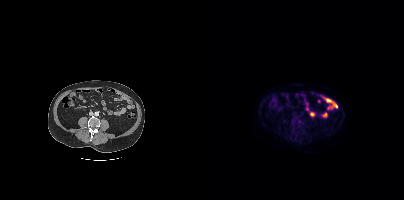
Left: CT. Right: PSMA PET, same axial level, 18F-PSMA tracer. Acquired on Siemens Biograph mCT Flow 20. Slice 161 of 431. PET matrix 200×200, 4.1 mm in-plane voxel size. Only PSMA-avid lesion pieces thinner than 2 PET voxels on this slice (not listed).